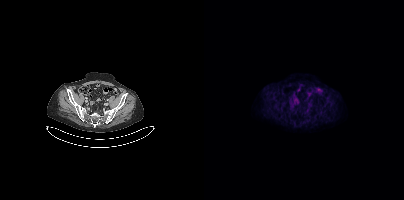
{"modality":"PSMA PET/CT","view":"axial","tracer":"[18F]PSMA-1007","image_size":[404,200],"boxes_on":"pet_panel","coord_format":"x0,y0,x1,y1","psma_avid_lesions":false}